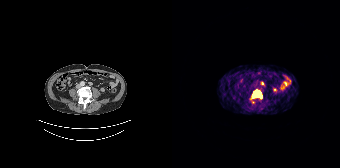
- Paired axial CT (left) and PSMA PET (right), 68Ga-PSMA tracer
- acquired on Siemens Biograph 64-4R TruePoint
Findings: Coordinates are pixels of the whole 340×168 image, on the PET (right) panel. PSMA-avid tumor lesion bounding box (x1, y1, x2, y2): x1=252 y1=90 x2=262 y2=98.